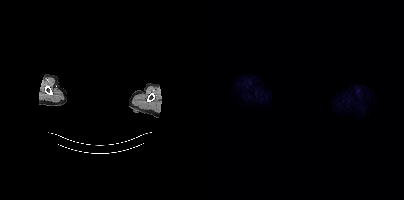
The face region was removed for patient privacy by blanking a rectangle over the head.
No tumor lesions annotated on this slice.